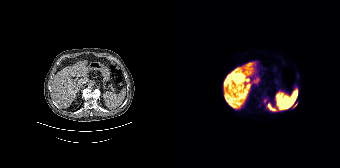
Left: CT. Right: PSMA PET, same axial level, 18F-PSMA tracer. Slice 87 of 165. PET matrix 168×168, 4.1 mm in-plane voxel size.
Coordinates are pixels of the whole 340×168 image, on the PET (right) panel. PSMA-avid tumor lesion bounding boxes:
| # | x0 | y0 | x1 | y1 |
|---|---|---|---|---|
| 1 | 267 | 103 | 279 | 111 |
Small PSMA-avid foci (2 to 4 PET voxels across) near (center x, center y): (293, 107); (264, 100); (259, 104); (296, 103).